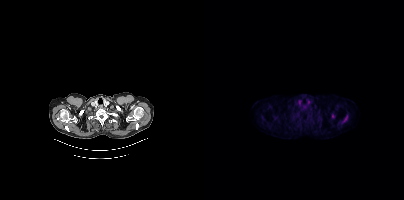
Findings: Coordinates are pixels of the whole 404×200 image, on the PET (right) panel. PSMA-avid tumor lesion bounding boxes (x0,y0,x1,y1): [341,114,348,123], [331,114,335,118].
Technique: Left: CT. Right: PSMA PET, same axial level, [18F]PSMA-1007 tracer. acquired on Siemens Biograph mCT Flow 20.